modality: PSMA PET/CT | tracer: 18F-PSMA | view: axial
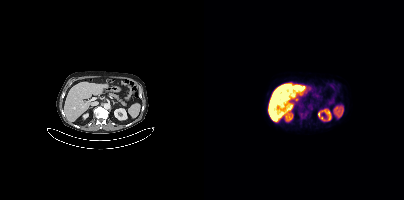
No PSMA-avid tumor lesions on this slice.